modality: PSMA PET/CT | tracer: 18F | view: axial
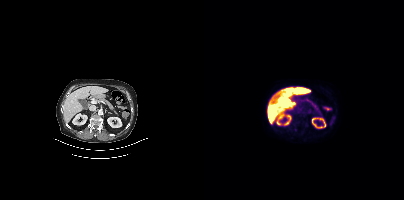
This slice has no annotated PSMA-avid lesion.